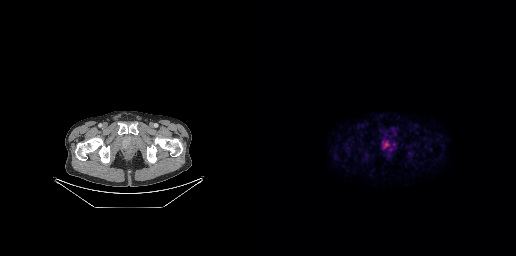
Paired axial CT (left) and PSMA PET (right), 18F-PSMA tracer.
Coordinates are pixels of the whole 516×256 image, on the PET (right) panel. PSMA-avid tumor lesion bounding boxes:
| # | x0 | y0 | x1 | y1 |
|---|---|---|---|---|
| 1 | 381 | 140 | 390 | 148 |
Small PSMA-avid focus (2 to 4 PET voxels across) near (center x, center y): (393, 144).